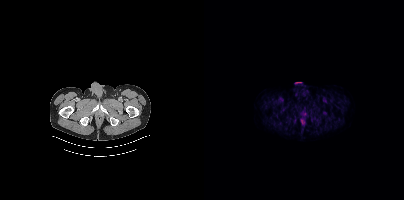
{"modality":"PSMA PET/CT","view":"axial","tracer":"18F-PSMA","image_size":[404,200],"boxes_on":"pet_panel","coord_format":"x0,y0,x1,y1","psma_avid_lesions":false}